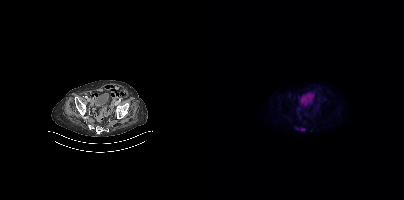
{"modality":"PSMA PET/CT","view":"axial","tracer":"18F-PSMA","image_size":[404,200],"boxes_on":"pet_panel","coord_format":"x0,y0,x1,y1","partial":true,"lesion_bboxes":[],"small_foci_centers":[[302,129],[297,128]]}